- Left: CT. Right: PSMA PET, same axial level, 18F-PSMA tracer
- slice position z = -805 mm
- PET matrix 200×200, 4.1 mm in-plane voxel size
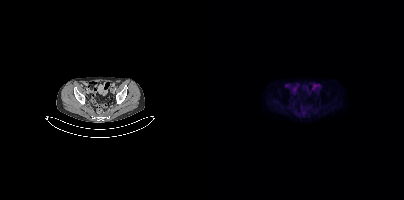
Findings: Coordinates are pixels of the whole 404×200 image, on the PET (right) panel. Small PSMA-avid focus (2 to 4 PET voxels across) near (center x, center y): (303, 112).